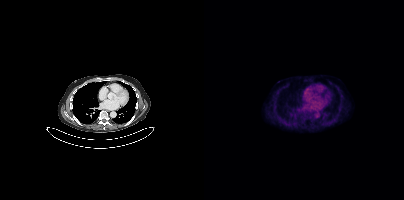
No tumor lesions annotated on this slice. Left: CT. Right: PSMA PET, same axial level, [18F]PSMA-1007 tracer. Acquired on Siemens Biograph mCT Flow 20. Slice 262 of 401.